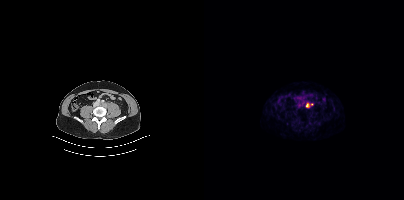
Coordinates are pixels of the whole 404×200 image, on the PET (right) panel. PSMA-avid tumor lesion bounding box (x0,y0,x1,y1): [306,103,309,107]. Small PSMA-avid focus (2 to 4 PET voxels across) near (center x, center y): (312, 104).